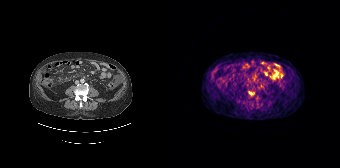
- Two-panel axial: CT | PSMA PET, 68Ga tracer
- acquired on Siemens Biograph 64-4R TruePoint
Findings: Coordinates are pixels of the whole 340×168 image, on the PET (right) panel. Small PSMA-avid focus (2 to 4 PET voxels across) near (center x, center y): (250, 92).